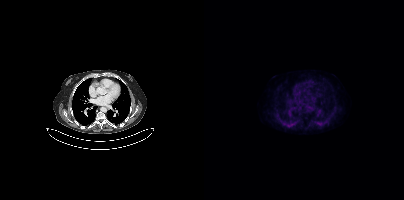
modality: PSMA PET/CT | tracer: 18F | view: axial | PET matrix: 200×200
Negative for PSMA-avid disease on this slice.